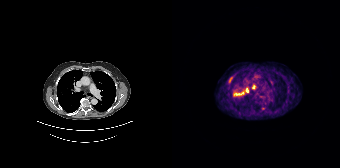
{"modality":"PSMA PET/CT","view":"axial","tracer":"68Ga","image_size":[340,168],"boxes_on":"pet_panel","coord_format":"x0,y0,x1,y1","partial":true,"lesion_bboxes":[[229,77,232,82]],"small_foci_centers":[[253,86],[247,90]]}